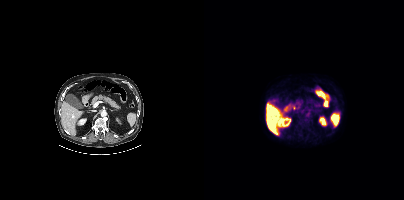
Paired axial CT (left) and PSMA PET (right), 18F-PSMA tracer. Slice position z = -682 mm. PET matrix 200×200, 4.1 mm in-plane voxel size. No PSMA-avid tumor lesions on this slice.